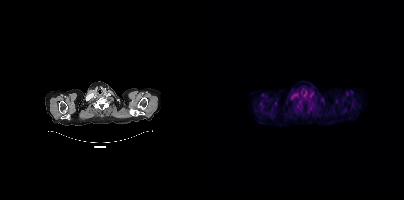
No PSMA-avid tumor lesions on this slice. Left: CT. Right: PSMA PET, same axial level, [18F]PSMA-1007 tracer.